Technique: Left: CT. Right: PSMA PET, same axial level, [18F]PSMA-1007 tracer. slice 65 of 448.
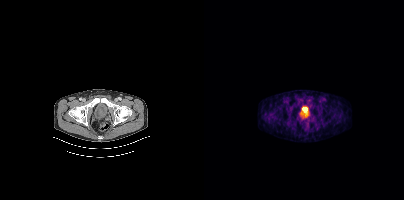
Findings: This slice has no annotated PSMA-avid lesion.